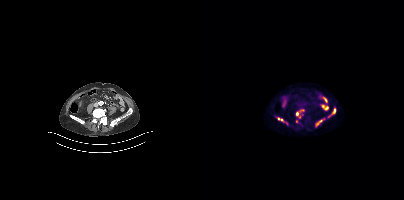
Coordinates are pixels of the whole 404×200 image, on the PET (right) panel. (showing 5 of 6 foci) PSMA-avid tumor lesion bounding boxes (x1, y1, x2, y2): x1=296 y1=109 x2=304 y2=117 | x1=315 y1=118 x2=324 y2=127 | x1=328 y1=108 x2=335 y2=117 | x1=277 y1=117 x2=283 y2=121. Small PSMA-avid focus (2 to 4 PET voxels across) near (center x, center y): (296, 121).